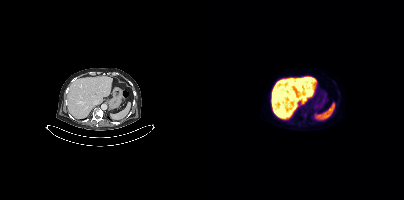
Negative for PSMA-avid disease on this slice.
modality: PSMA PET/CT | tracer: 18F-PSMA | view: axial | PET matrix: 200×200